modality: PSMA PET/CT | tracer: [68Ga]Ga-PSMA-11 | view: axial
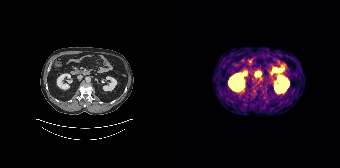
No tumor lesions annotated on this slice.